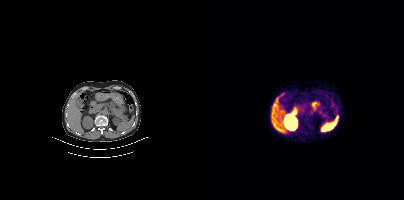
{"modality":"PSMA PET/CT","view":"axial","tracer":"68Ga","image_size":[404,200],"boxes_on":"pet_panel","coord_format":"x0,y0,x1,y1","psma_avid_lesions":false}